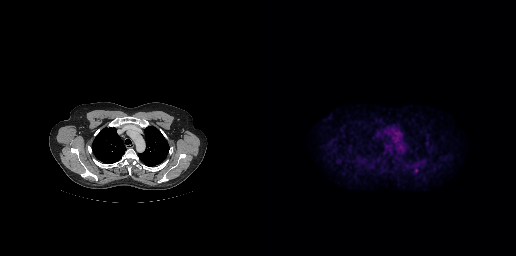
Technique: Paired axial CT (left) and PSMA PET (right), [18F]PSMA-1007 tracer. acquired on GE Discovery 690.
Findings: Coordinates are pixels of the whole 516×256 image, on the PET (right) panel. PSMA-avid tumor lesion bounding box (x0, y0)-(x1, y1): (414, 167)-(418, 172).